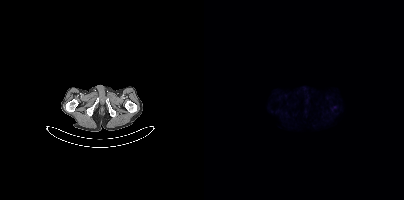
Two-panel axial: CT | PSMA PET, 18F-PSMA tracer. PET matrix 200×200, 4.1 mm in-plane voxel size. No tumor lesions annotated on this slice.